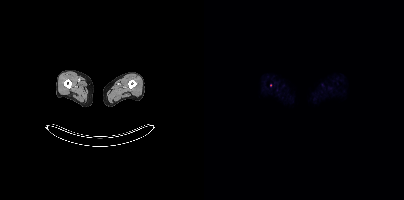
Coordinates are pixels of the whole 404×200 image, on the PET (right) panel. Small PSMA-avid focus (2 to 4 PET voxels across) near (center x, center y): (270, 84).
modality: PSMA PET/CT | tracer: [18F]PSMA-1007 | view: axial